- Two-panel axial: CT | PSMA PET, [18F]PSMA-1007 tracer
- acquired on Siemens Biograph mCT Flow 20
- PET matrix 200×200, 4.1 mm in-plane voxel size
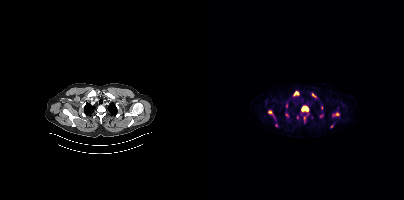
Findings: Coordinates are pixels of the whole 404×200 image, on the PET (right) panel. (showing 10 of 14 foci) PSMA-avid tumor lesion bounding boxes (x0,y0,x1,y1): [302,106,308,110]; [294,91,298,95]; [268,110,272,114]; [303,117,305,122]. Small PSMA-avid foci (2 to 4 PET voxels across) near (center x, center y): (286, 104); (321, 107); (337, 114); (276, 125); (286, 114); (331, 126).